Two-panel axial: CT | PSMA PET, 18F-PSMA tracer. Slice position z = -1372 mm.
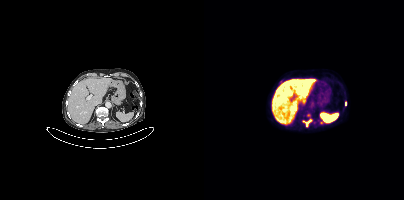
Coordinates are pixels of the whole 404×200 image, on the PET (right) panel. PSMA-avid tumor lesion bounding box (x0, y0)-(x1, y1): (306, 120)-(311, 125). Small PSMA-avid foci (2 to 4 PET voxels across) near (center x, center y): (321, 122) / (345, 103).